modality: PSMA PET/CT | tracer: 18F-PSMA | view: axial
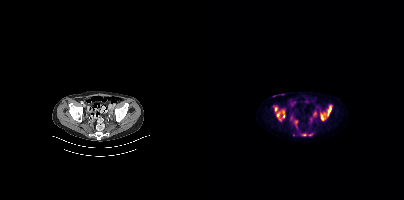
Coordinates are pixels of the whole 404×200 image, on the PET (right) panel. (showing 3 of 4 foci) PSMA-avid tumor lesion bounding boxes (x0,y0,x1,y1): [273,105,285,121]; [327,105,331,116]; [321,113,325,120].